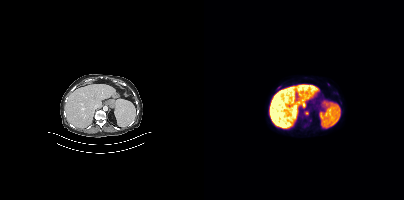
modality: PSMA PET/CT | tracer: 18F-PSMA | view: axial | PET matrix: 200×200
Coordinates are pixels of the whole 404×200 image, on the PET (right) panel. Small PSMA-avid foci (2 to 4 PET voxels across) near (center x, center y): (306, 113) / (278, 87).